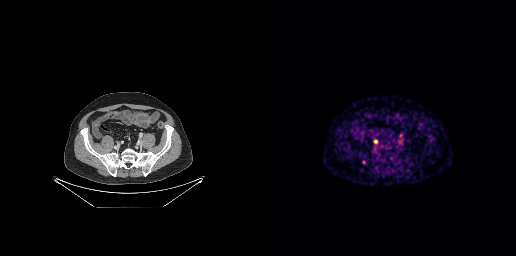
Technique: Left: CT. Right: PSMA PET, same axial level, [68Ga]Ga-PSMA-11 tracer.
Findings: Coordinates are pixels of the whole 516×256 image, on the PET (right) panel. (showing 1 of 2 foci) Small PSMA-avid focus (2 to 4 PET voxels across) near (center x, center y): (375, 141).